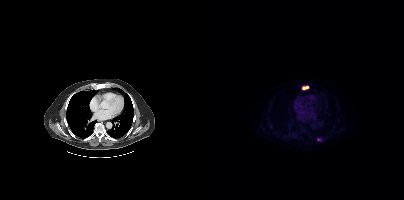
Coordinates are pixels of the whole 404×200 image, on the PET (right) panel. (showing 2 of 3 foci) PSMA-avid tumor lesion bounding box (x1, y1, x2, y2): x1=302 y1=86 x2=308 y2=89. Small PSMA-avid focus (2 to 4 PET voxels across) near (center x, center y): (318, 139).